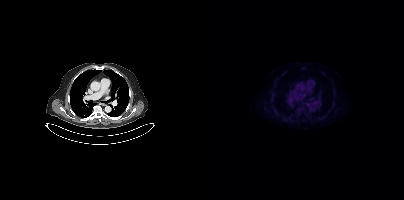
{"image_size":[404,200],"boxes_on":"pet_panel","coord_format":"x0,y0,x1,y1","psma_avid_lesions":false,"modality":"PSMA PET/CT","view":"axial","tracer":"18F"}